modality: PSMA PET/CT | tracer: [18F]PSMA-1007 | view: axial | PET matrix: 200×200
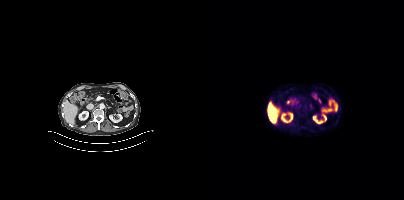
This slice has no annotated PSMA-avid lesion.